Technique: Two-panel axial: CT | PSMA PET, 18F tracer. acquired on Siemens Biograph mCT Flow 20. slice 314 of 421.
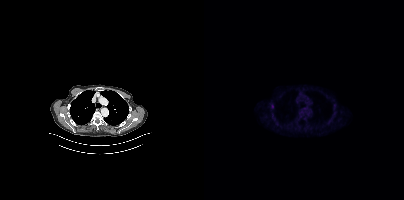
Findings: This slice has no annotated PSMA-avid lesion.